Left: CT. Right: PSMA PET, same axial level, 18F tracer. Slice 53 of 431. PET matrix 200×200, 4.1 mm in-plane voxel size.
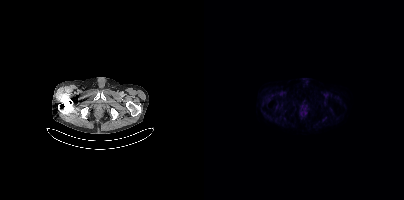
Negative for PSMA-avid disease on this slice.